- Left: CT. Right: PSMA PET, same axial level, 18F tracer
- slice position z = -886 mm
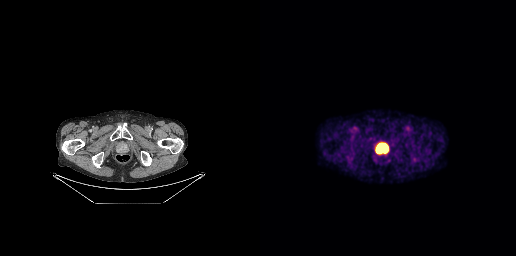
Findings: Coordinates are pixels of the whole 516×256 image, on the PET (right) panel. PSMA-avid tumor lesion bounding box (x1, y1, x2, y2): x1=376 y1=143 x2=388 y2=153.